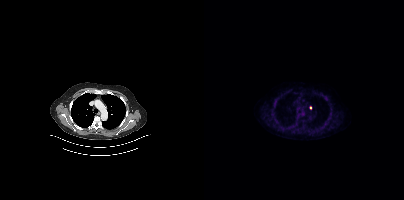
Paired axial CT (left) and PSMA PET (right), [18F]PSMA-1007 tracer. Acquired on Siemens Biograph mCT Flow 20. Slice 270 of 354. Coordinates are pixels of the whole 404×200 image, on the PET (right) panel. Small PSMA-avid focus (2 to 4 PET voxels across) near (center x, center y): (310, 107).